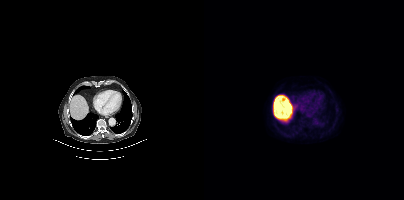
{"modality":"PSMA PET/CT","view":"axial","tracer":"18F","image_size":[404,200],"boxes_on":"pet_panel","coord_format":"x0,y0,x1,y1","psma_avid_lesions":false}